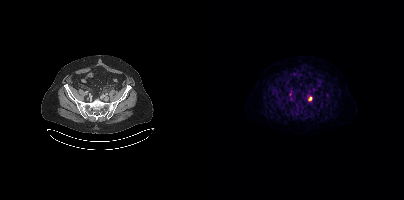
modality: PSMA PET/CT | tracer: 18F | view: axial
Coordinates are pixels of the whole 404×200 image, on the PET (right) panel. PSMA-avid tumor lesion bounding box (x0,y0,x1,y1): [308,96,312,101]. Small PSMA-avid focus (2 to 4 PET voxels across) near (center x, center y): (311, 112).